- Paired axial CT (left) and PSMA PET (right), [68Ga]Ga-PSMA-11 tracer
- slice 250 of 299
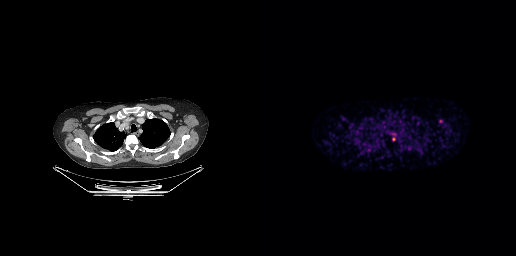
Findings: Coordinates are pixels of the whole 516×256 image, on the PET (right) panel. Small PSMA-avid foci (2 to 4 PET voxels across) near (center x, center y): (440, 121) / (393, 139).